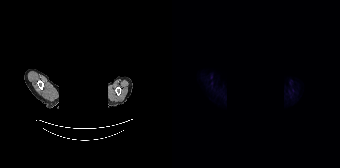
Findings: Negative for PSMA-avid disease on this slice.
- privacy masking over the head, with the pixels inside a rectangle set to black
- Two-panel axial: CT | PSMA PET, 18F tracer
- acquired on Siemens Biograph 64-4R TruePoint
- slice 148 of 165